Two-panel axial: CT | PSMA PET, 18F-PSMA tracer. Acquired on GE Discovery 690. Slice position z = -519 mm.
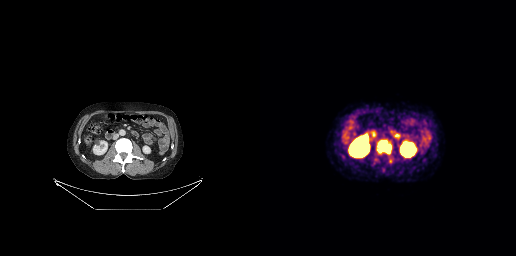
Coordinates are pixels of the whole 516×256 image, on the PET (right) panel. PSMA-avid tumor lesion bounding boxes:
| # | x0 | y0 | x1 | y1 |
|---|---|---|---|---|
| 1 | 377 | 140 | 391 | 154 |